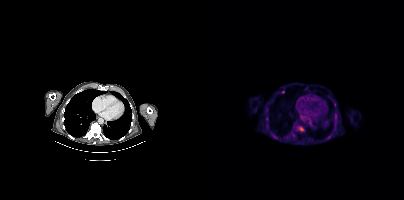
Coordinates are pixels of the whole 404×200 image, on the PET (right) panel. (showing 2 of 5 foci) PSMA-avid tumor lesion bounding box (x1, y1, x2, y2): x1=297 y1=126 x2=304 y2=131. Small PSMA-avid focus (2 to 4 PET voxels across) near (center x, center y): (334, 104).